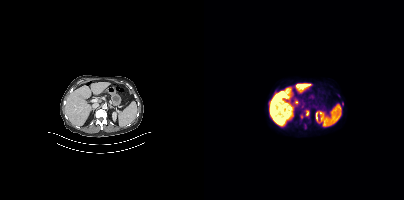
Left: CT. Right: PSMA PET, same axial level, 18F tracer. Slice 206 of 413.
Coordinates are pixels of the whole 404×200 image, on the PET (right) panel. PSMA-avid tumor lesion bounding boxes:
| # | x0 | y0 | x1 | y1 |
|---|---|---|---|---|
| 1 | 306 | 110 | 308 | 115 |
Small PSMA-avid foci (2 to 4 PET voxels across) near (center x, center y): (301, 116); (342, 103).